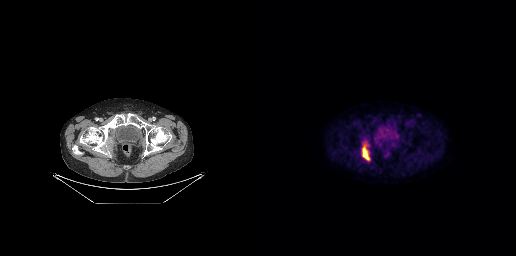
Coordinates are pixels of the whole 516×256 image, on the PET (right) panel. PSMA-avid tumor lesion bounding box (x0,y0,x1,y1): [362,142,370,160].